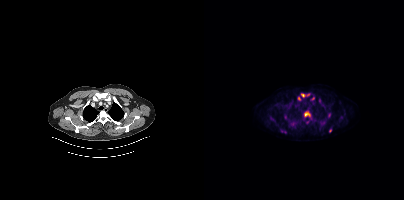
Findings: Coordinates are pixels of the whole 404×200 image, on the PET (right) panel. (showing 9 of 11 foci) PSMA-avid tumor lesion bounding boxes (x0,y0,x1,y1): [304,112,310,117], [280,129,286,133], [301,93,305,97]. Small PSMA-avid foci (2 to 4 PET voxels across) near (center x, center y): (329, 115), (307, 121), (330, 130), (299, 98), (308, 94), (313, 98).
Technique: Left: CT. Right: PSMA PET, same axial level, 18F tracer. slice 301 of 395. PET matrix 200×200, 4.1 mm in-plane voxel size.